modality: PSMA PET/CT | tracer: 18F | view: axial
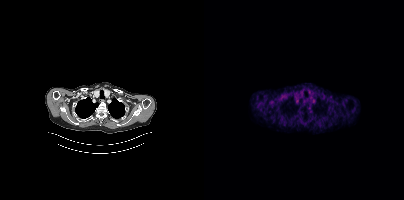
No tumor lesions annotated on this slice.